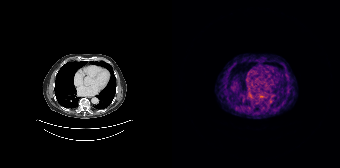
{"image_size":[340,168],"boxes_on":"pet_panel","coord_format":"x0,y0,x1,y1","lesion_bboxes":[],"small_foci_centers":[[261,96],[281,104]],"modality":"PSMA PET/CT","view":"axial","tracer":"68Ga"}